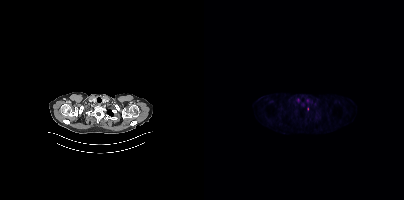
{"modality":"PSMA PET/CT","view":"axial","tracer":"18F-PSMA","image_size":[404,200],"boxes_on":"pet_panel","coord_format":"x0,y0,x1,y1","partial":true,"lesion_bboxes":[]}